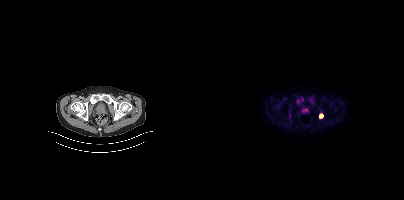
Coordinates are pixels of the whole 404×200 image, on the PET (right) panel. PSMA-avid tumor lesion bounding boxes (x1, y1, x2, y2): x1=319 y1=114 x2=323 y2=118; x1=310 y1=97 x2=313 y2=102.